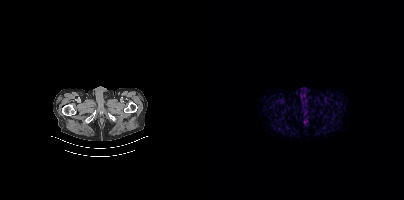
Findings: No tumor lesions annotated on this slice.
- Paired axial CT (left) and PSMA PET (right), [18F]PSMA-1007 tracer
- acquired on Siemens Biograph mCT Flow 20
- slice position z = -1602 mm
- PET matrix 200×200, 4.1 mm in-plane voxel size